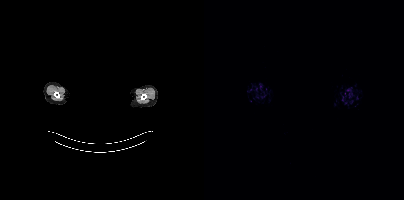
The face region was removed for patient privacy by blanking a rectangle over the head. Two-panel axial: CT | PSMA PET, 18F-PSMA tracer. Acquired on Siemens Biograph mCT Flow 20. Slice position z = -382 mm. No tumor lesions annotated on this slice.